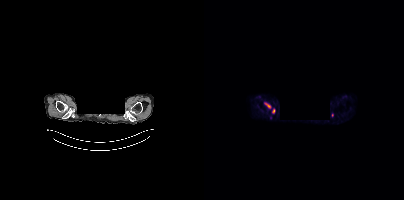
{"modality":"PSMA PET/CT","view":"axial","tracer":"18F-PSMA","image_size":[404,200],"boxes_on":"pet_panel","coord_format":"x0,y0,x1,y1","deidentification":"face masked with black rectangle","lesion_bboxes":[[264,102,271,108],[272,108,275,113]],"small_foci_centers":[[332,115]]}